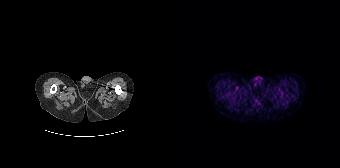
{"modality":"PSMA PET/CT","view":"axial","tracer":"68Ga","image_size":[340,168],"boxes_on":"pet_panel","coord_format":"x0,y0,x1,y1","psma_avid_lesions":false}